- Two-panel axial: CT | PSMA PET, 18F-PSMA tracer
- slice position z = -1495 mm
- PET matrix 200×200, 4.1 mm in-plane voxel size
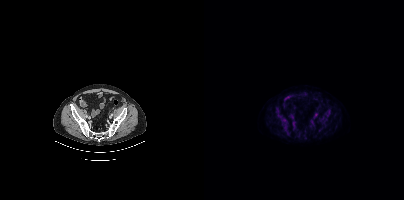
Findings: No PSMA-avid tumor lesions on this slice.